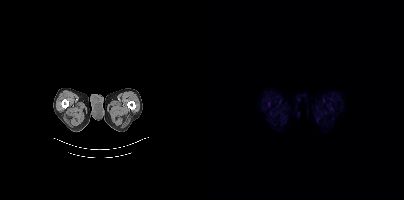
Negative for PSMA-avid disease on this slice. Paired axial CT (left) and PSMA PET (right), 18F-PSMA tracer. Slice position z = -1680 mm.